Left: CT. Right: PSMA PET, same axial level, 18F-PSMA tracer. Acquired on Siemens Biograph mCT Flow 20. Slice 169 of 381. PET matrix 200×200, 4.1 mm in-plane voxel size.
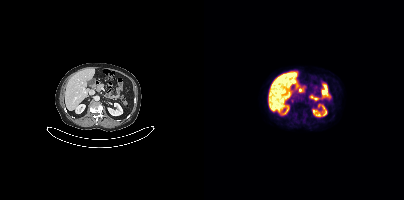
Coordinates are pixels of the whole 404×200 image, on the PET (right) panel. Small PSMA-avid focus (2 to 4 PET voxels across) near (center x, center y): (292, 100).